Left: CT. Right: PSMA PET, same axial level, 18F-PSMA tracer. Slice position z = -904 mm.
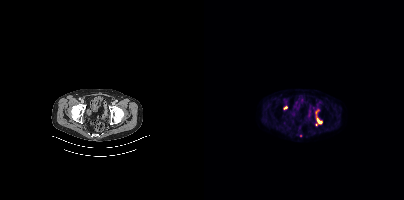
Coordinates are pixels of the whole 404×200 image, on the PET (right) panel. PSMA-avid tumor lesion bounding boxes (partial; 1 more focus not listed):
| # | x0 | y0 | x1 | y1 |
|---|---|---|---|---|
| 1 | 317 | 118 | 322 | 123 |
Small PSMA-avid foci (2 to 4 PET voxels across) near (center x, center y): (285, 107); (316, 112); (300, 135).